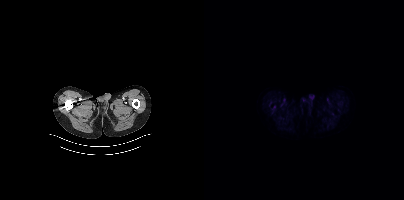
Paired axial CT (left) and PSMA PET (right), 18F tracer. Slice 29 of 401. No PSMA-avid tumor lesions on this slice.